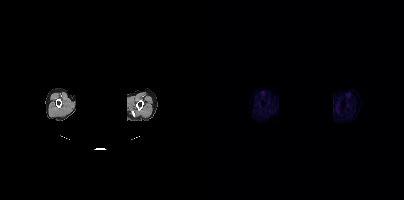
Face de-identified by blanking a block of the head. Two-panel axial: CT | PSMA PET, 68Ga tracer. No PSMA-avid tumor lesions on this slice.